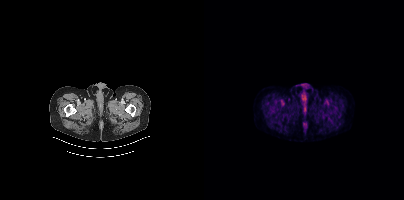
This slice has no annotated PSMA-avid lesion. Two-panel axial: CT | PSMA PET, [18F]PSMA-1007 tracer. Acquired on Siemens Biograph mCT Flow 20. Slice 44 of 438.